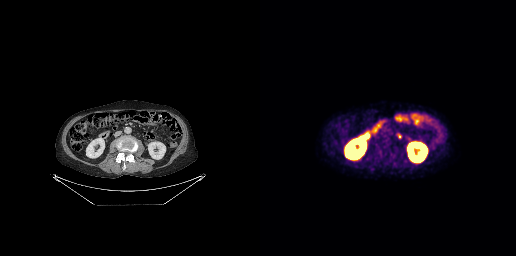
Technique: Paired axial CT (left) and PSMA PET (right), 18F tracer.
Findings: Coordinates are pixels of the whole 516×256 image, on the PET (right) panel. PSMA-avid tumor lesion bounding box (x1, y1, x2, y2): x1=397 y1=133 x2=401 y2=138.